Left: CT. Right: PSMA PET, same axial level, 18F-PSMA tracer. Slice position z = -1499 mm. PET matrix 200×200, 4.1 mm in-plane voxel size.
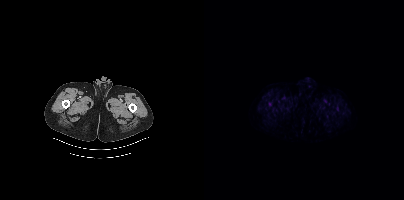
Negative for PSMA-avid disease on this slice.